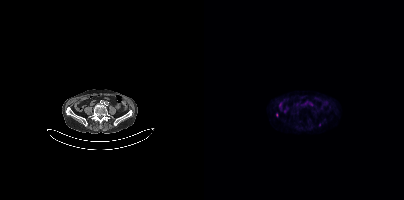
Coordinates are pixels of the whole 404×200 image, on the PET (right) panel. Small PSMA-avid foci (2 to 4 PET voxels across) near (center x, center y): (276, 115) / (319, 124).